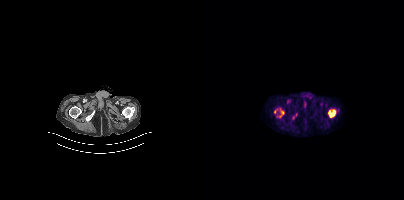
- Two-panel axial: CT | PSMA PET, [18F]PSMA-1007 tracer
- acquired on Siemens Biograph mCT Flow 20
- PET matrix 200×200, 4.1 mm in-plane voxel size
Findings: Coordinates are pixels of the whole 404×200 image, on the PET (right) panel. PSMA-avid tumor lesion bounding boxes (x0, y0)-(x1, y1): (292, 113)-(297, 119); (280, 111)-(283, 117). Small PSMA-avid focus (2 to 4 PET voxels across) near (center x, center y): (275, 111).